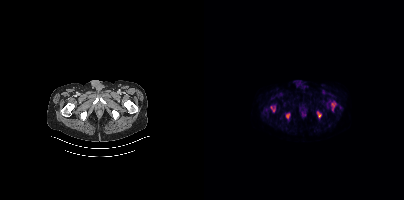
Coordinates are pixels of the whole 404×200 image, on the PET (right) panel. PSMA-avid tumor lesion bounding boxes (x0,y0,x1,y1): [270,106,275,112]; [286,113,290,119]; [317,112,321,117]; [332,103,335,109].
modality: PSMA PET/CT | tracer: 18F | view: axial | PET matrix: 200×200